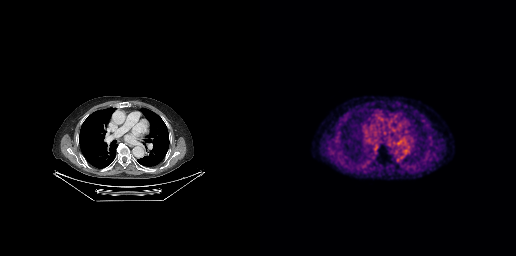
Paired axial CT (left) and PSMA PET (right), 18F tracer. Acquired on GE Discovery 690. PET matrix 256×256, 2.7 mm in-plane voxel size. Negative for PSMA-avid disease on this slice.